- Left: CT. Right: PSMA PET, same axial level, [18F]PSMA-1007 tracer
- acquired on Siemens Biograph mCT Flow 20
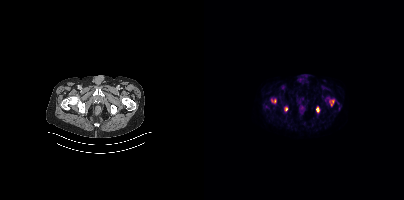
Findings: Coordinates are pixels of the whole 404×200 image, on the PET (right) panel. PSMA-avid tumor lesion bounding boxes (x1, y1, x2, y2): x1=330 y1=100 x2=334 y2=105 | x1=271 y1=99 x2=275 y2=102 | x1=316 y1=107 x2=319 y2=112. Small PSMA-avid focus (2 to 4 PET voxels across) near (center x, center y): (286, 109).